Technique: Paired axial CT (left) and PSMA PET (right), [18F]PSMA-1007 tracer. slice 178 of 435. PET matrix 200×200, 4.1 mm in-plane voxel size.
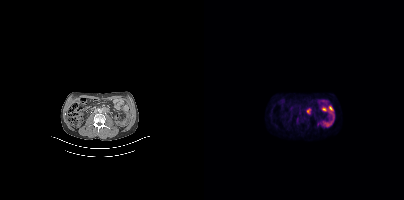
Findings: Coordinates are pixels of the whole 404×200 image, on the PET (right) panel. (showing 2 of 3 foci) PSMA-avid tumor lesion bounding box (x0, y0)-(x1, y1): (306, 108)-(311, 114). Small PSMA-avid focus (2 to 4 PET voxels across) near (center x, center y): (297, 118).